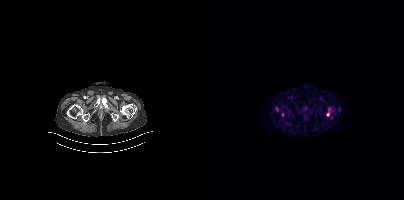
Coordinates are pixels of the whole 404×200 image, on the PET (right) panel. (showing 2 of 3 foci) PSMA-avid tumor lesion bounding boxes (x0,y0,x1,y1): [326,108,330,116]; [275,106,278,111].